- Left: CT. Right: PSMA PET, same axial level, 18F tracer
- slice 334 of 448
- PET matrix 200×200, 4.1 mm in-plane voxel size
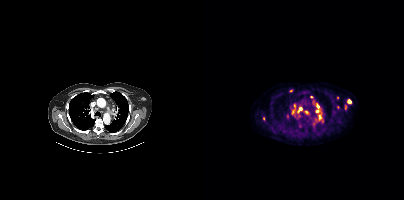
Findings: Coordinates are pixels of the whole 404×200 image, on the PET (right) panel. PSMA-avid tumor lesion bounding boxes (x0, y0)-(x1, y1): (292, 104)-(300, 117) / (313, 100)-(318, 108) / (319, 115)-(323, 121) / (316, 109)-(321, 112) / (313, 121)-(315, 125). Small PSMA-avid foci (2 to 4 PET voxels across) near (center x, center y): (305, 111) / (290, 90) / (311, 97) / (349, 101) / (263, 118) / (287, 116) / (337, 97) / (337, 107) / (345, 107) / (300, 108).